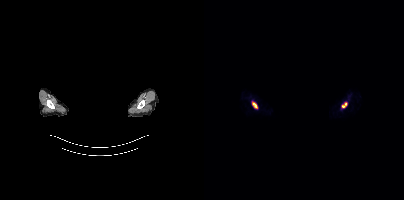
- Two-panel axial: CT | PSMA PET, 68Ga-PSMA tracer
- slice position z = 988 mm
- PET matrix 200×200, 4.1 mm in-plane voxel size
- the face region was removed for patient privacy by blanking a rectangle over the head
Findings: Coordinates are pixels of the whole 404×200 image, on the PET (right) panel. PSMA-avid tumor lesion bounding boxes (x1, y1, x2, y2): x1=252 y1=102 x2=257 y2=108 | x1=342 y1=102 x2=346 y2=107.